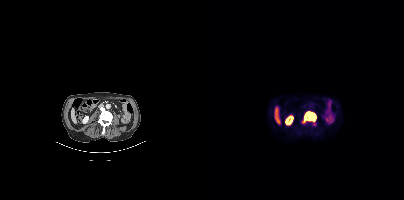
{"modality":"PSMA PET/CT","view":"axial","tracer":"18F-PSMA","image_size":[404,200],"boxes_on":"pet_panel","coord_format":"x0,y0,x1,y1","lesion_bboxes":[[303,112,315,122]]}